Technique: Left: CT. Right: PSMA PET, same axial level, 18F-PSMA tracer. slice position z = -1324 mm.
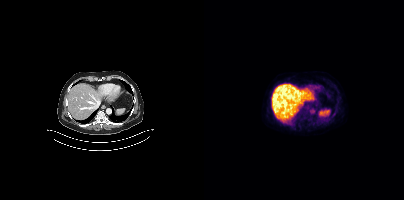
Findings: No tumor lesions annotated on this slice.